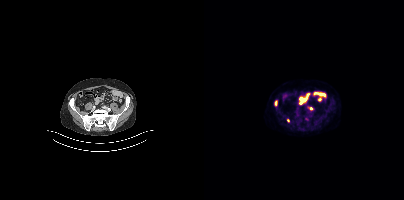
Findings: Coordinates are pixels of the whole 404×200 image, on the PET (right) panel. PSMA-avid tumor lesion bounding box (x0,y0,x1,y1): [274,100,277,106]. Small PSMA-avid foci (2 to 4 PET voxels across) near (center x, center y): (306, 119), (311, 108), (288, 120).
- Paired axial CT (left) and PSMA PET (right), 18F-PSMA tracer
- PET matrix 200×200, 4.1 mm in-plane voxel size